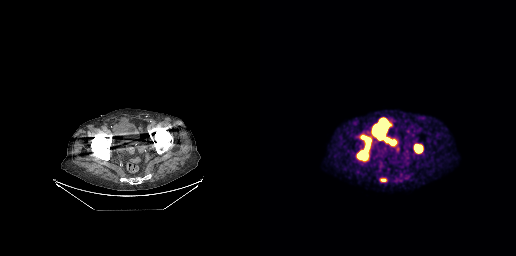
Left: CT. Right: PSMA PET, same axial level, 18F tracer. Acquired on GE Discovery 690. Slice 74 of 263. Coordinates are pixels of the whole 516×256 image, on the PET (right) panel. PSMA-avid tumor lesion bounding boxes (x0,y0,x1,y1): [372,118,388,140]; [357,135,371,160]; [414,145,422,152]; [380,178,386,181].